Technique: Two-panel axial: CT | PSMA PET, 68Ga-PSMA tracer. slice position z = -190 mm. PET matrix 168×168, 4.1 mm in-plane voxel size.
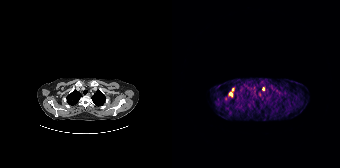
Findings: Coordinates are pixels of the whole 340×168 image, on the PET (right) panel. (showing 2 of 3 foci) PSMA-avid tumor lesion bounding box (x0,y0,x1,y1): [228,88,234,97]. Small PSMA-avid focus (2 to 4 PET voxels across) near (center x, center y): (263, 88).